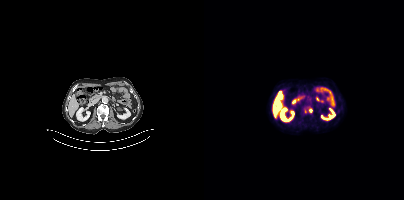
{"image_size":[404,200],"boxes_on":"pet_panel","coord_format":"x0,y0,x1,y1","partial":true,"lesion_bboxes":[[309,108,312,112]],"modality":"PSMA PET/CT","view":"axial","tracer":"18F"}